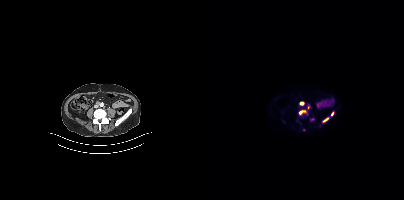
Coordinates are pixels of the whole 404×200 image, on the PET (right) panel. PSMA-avid tumor lesion bounding boxes (partial; 2 more foci not listed):
| # | x0 | y0 | x1 | y1 |
|---|---|---|---|---|
| 1 | 299 | 110 | 305 | 114 |
| 2 | 323 | 117 | 328 | 122 |
Small PSMA-avid foci (2 to 4 PET voxels across) near (center x, center y): (301, 103); (332, 113).
Two-panel axial: CT | PSMA PET, 18F tracer. PET matrix 200×200, 4.1 mm in-plane voxel size.